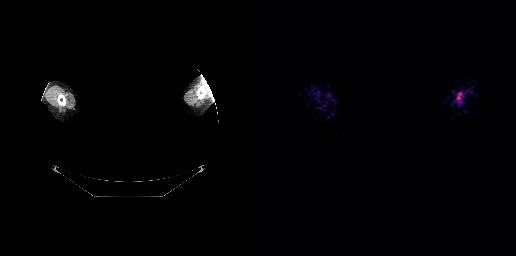
Left: CT. Right: PSMA PET, same axial level, 68Ga tracer. Slice position z = -189 mm. PET matrix 256×256, 2.7 mm in-plane voxel size. Facial anatomy redacted by setting a rectangular region of the head to black. Only PSMA-avid lesion pieces thinner than 2 PET voxels on this slice (not listed).